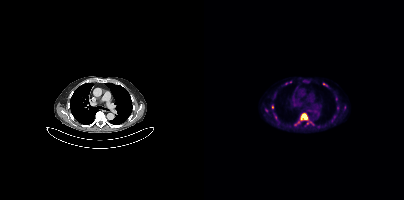
Coordinates are pixels of the whole 404×200 image, on the PET (right) panel. (showing 4 of 7 foci) PSMA-avid tumor lesion bounding boxes (x0,y0,x1,y1): [300,113,307,120] [323,83,327,86]. Small PSMA-avid foci (2 to 4 PET voxels across) near (center x, center y): (272, 107) (286, 83). Paired axial CT (left) and PSMA PET (right), 18F tracer. PET matrix 200×200, 4.1 mm in-plane voxel size.